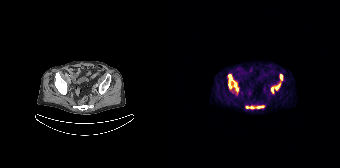
Coordinates are pixels of the whole 340×168 image, on the PET (right) panel. PSMA-avid tumor lesion bounding boxes (x1, y1, x2, y2): x1=228 y1=74 x2=238 y2=91 | x1=271 y1=87 x2=273 y2=92 | x1=250 y1=106 x2=255 y2=109 | x1=257 y1=106 x2=263 y2=107 | x1=275 y1=87 x2=279 y2=89 | x1=280 y1=75 x2=282 y2=79. Small PSMA-avid focus (2 to 4 PET voxels across) near (center x, center y): (247, 107).